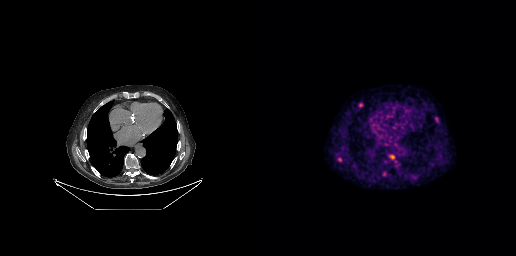
Coordinates are pixels of the whole 516×256 image, on the PET (right) panel. PSMA-avid tumor lesion bounding boxes (x0,y0,x1,y1): [337,157,341,161] [390,155,394,158]. Paired axial CT (left) and PSMA PET (right), 18F-PSMA tracer. Acquired on GE Discovery 690.